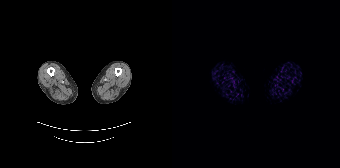
modality: PSMA PET/CT | tracer: 68Ga | view: axial | PET matrix: 168×168
No tumor lesions annotated on this slice.